modality: PSMA PET/CT | tracer: 18F-PSMA | view: axial | PET matrix: 200×200
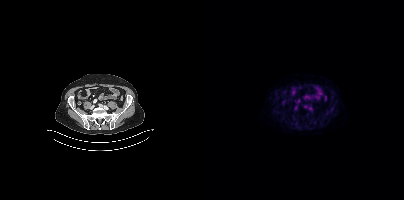
This slice has no annotated PSMA-avid lesion.